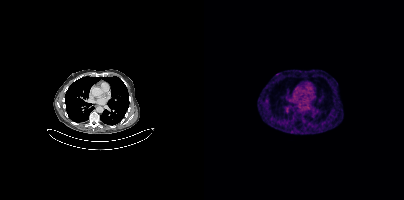
{"image_size":[404,200],"boxes_on":"pet_panel","coord_format":"x0,y0,x1,y1","lesion_bboxes":[],"small_foci_centers":[[266,101]],"modality":"PSMA PET/CT","view":"axial","tracer":"68Ga-PSMA"}